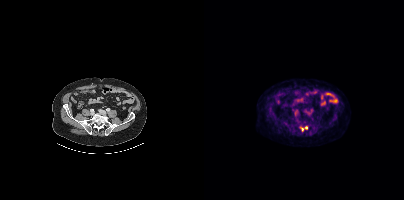
Coordinates are pixels of the whole 404×200 image, on the PET (right) panel. PSMA-avid tumor lesion bounding box (x0, y0)-(x1, y1): (300, 126)-(307, 131).